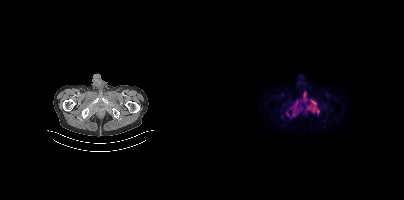
Coordinates are pixels of the whole 404×200 image, on the PET (right) panel. PSMA-avid tumor lesion bounding boxes (x0, y0)-(x1, y1): (306, 99)-(319, 113); (291, 101)-(298, 115); (303, 91)-(307, 102). Small PSMA-avid foci (2 to 4 PET voxels across) near (center x, center y): (287, 113); (297, 112); (301, 108).